Paired axial CT (left) and PSMA PET (right), [68Ga]Ga-PSMA-11 tracer. PET matrix 168×168, 4.1 mm in-plane voxel size.
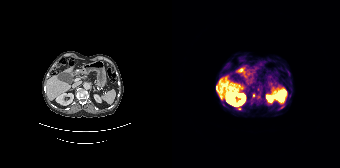
Coordinates are pixels of the whole 340×168 image, on the PET (right) panel. PSMA-avid tumor lesion bounding boxes:
| # | x0 | y0 | x1 | y1 |
|---|---|---|---|---|
| 1 | 279 | 106 | 284 | 109 |
Small PSMA-avid foci (2 to 4 PET voxels across) near (center x, center y): (239, 109); (253, 95); (223, 104).